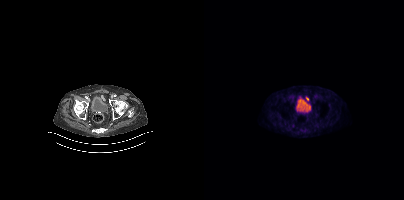
- Paired axial CT (left) and PSMA PET (right), [18F]PSMA-1007 tracer
- slice position z = -1429 mm
Findings: No tumor lesions annotated on this slice.